Technique: Paired axial CT (left) and PSMA PET (right), [18F]PSMA-1007 tracer. acquired on GE Discovery 690.
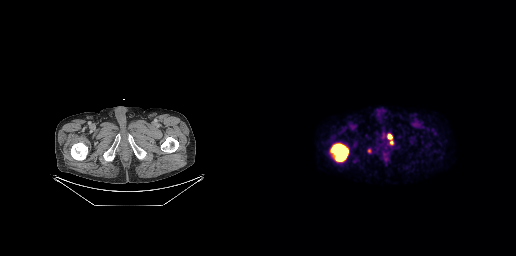
Findings: Coordinates are pixels of the whole 516×256 image, on the PET (right) panel. PSMA-avid tumor lesion bounding boxes (x0, y0)-(x1, y1): (329, 142)-(349, 162) / (387, 134)-(392, 139). Small PSMA-avid focus (2 to 4 PET voxels across) near (center x, center y): (391, 142).